Paired axial CT (left) and PSMA PET (right), 18F tracer.
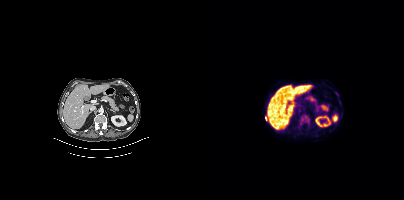
Coordinates are pixels of the whole 404×200 image, on the PET (right) panel. PSMA-avid tumor lesion bounding box (x1, y1, x2, y2): x1=300 y1=114 x2=309 y2=124. Small PSMA-avid focus (2 to 4 PET voxels across) near (center x, center y): (265, 118).